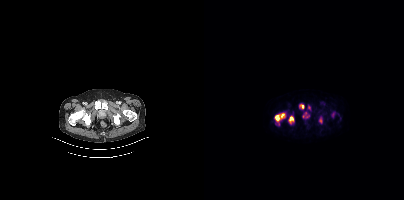
Left: CT. Right: PSMA PET, same axial level, 18F tracer.
Coordinates are pixels of the whole 404×200 image, on the PET (right) panel. PSMA-avid tumor lesion bounding boxes:
| # | x0 | y0 | x1 | y1 |
|---|---|---|---|---|
| 1 | 289 | 116 | 293 | 123 |
| 2 | 275 | 115 | 279 | 120 |
| 3 | 281 | 113 | 284 | 117 |
Small PSMA-avid foci (2 to 4 PET voxels across) near (center x, center y): (302, 106); (320, 120); (309, 107).